Paired axial CT (left) and PSMA PET (right), 18F tracer. Slice position z = -96 mm.
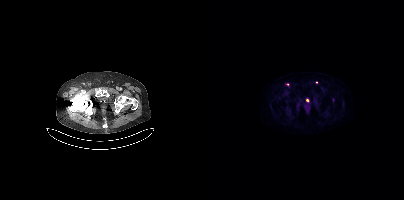
Coordinates are pixels of the whole 404×200 image, on the PET (right) panel. Small PSMA-avid foci (2 to 4 PET voxels across) near (center x, center y): (316, 82); (287, 84).